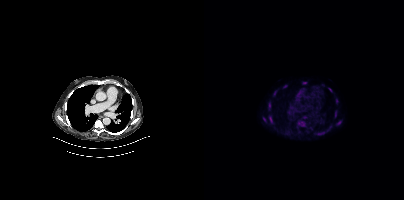
Coordinates are pixels of the whole 404×200 image, on the PET (right) panel. PSMA-avid tumor lesion bounding boxes (x0,y0,x1,y1): [297,120,305,127] [269,116,272,123] [268,102,270,107] [328,88,332,91] [263,117,265,121] [335,112,336,116]. Small PSMA-avid foci (2 to 4 PET voxels across) near (center x, center y): (338, 122) (304, 82) (285, 86) (336, 100) (274, 92) (305, 117).
modality: PSMA PET/CT | tracer: [18F]PSMA-1007 | view: axial | PET matrix: 200×200